Left: CT. Right: PSMA PET, same axial level, 68Ga-PSMA tracer. Acquired on Siemens Biograph mCT Flow 20.
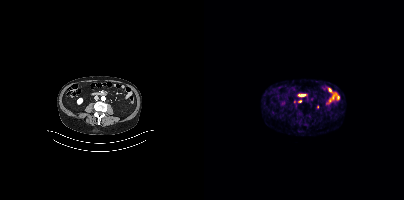
Coordinates are pixels of the whole 404×200 image, on the PET (right) panel. Small PSMA-avid focus (2 to 4 PET voxels across) near (center x, center y): (300, 101).